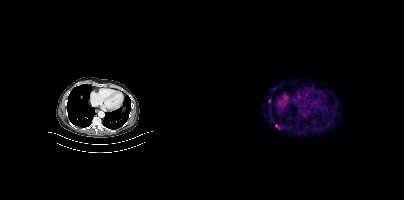
Coordinates are pixels of the whole 404×200 image, on the PET (right) panel. (showing 1 of 2 foci) Small PSMA-avid focus (2 to 4 PET voxels across) near (center x, center y): (269, 101).